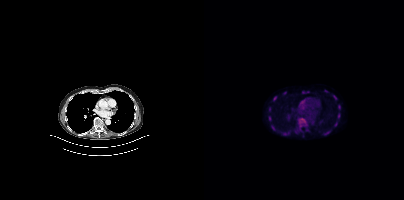
Left: CT. Right: PSMA PET, same axial level, 18F-PSMA tracer. Coordinates are pixels of the whole 404×200 image, on the PET (right) panel. PSMA-avid tumor lesion bounding boxes (x0,y0,x1,y1): [338,113,340,118], [338,105,340,109], [333,95,336,99], [273,96,276,100]. Small PSMA-avid foci (2 to 4 PET voxels across) near (center x, center y): (269, 118), (269, 108), (271, 126).